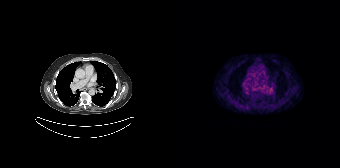
Two-panel axial: CT | PSMA PET, 68Ga tracer. Slice position z = -270 mm. This slice has no annotated PSMA-avid lesion.